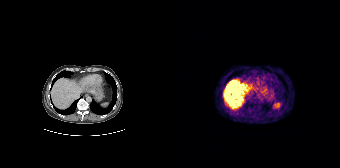
Negative for PSMA-avid disease on this slice. Paired axial CT (left) and PSMA PET (right), 68Ga-PSMA tracer. Acquired on Siemens Biograph 64-4R TruePoint.